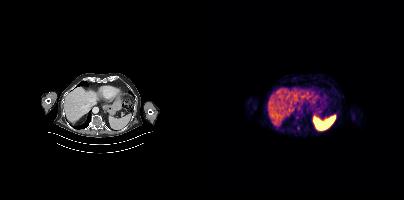
Two-panel axial: CT | PSMA PET, 18F tracer. Acquired on Siemens Biograph mCT Flow 20. PET matrix 200×200, 4.1 mm in-plane voxel size. No tumor lesions annotated on this slice.